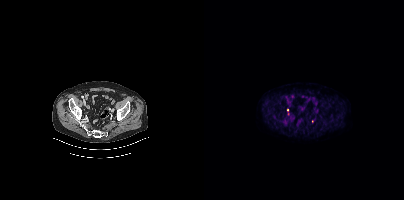
Coordinates are pixels of the whole 404×200 image, on the PET (right) panel. (showing 2 of 3 foci) Small PSMA-avid foci (2 to 4 PET voxels across) near (center x, center y): (288, 113); (312, 121).